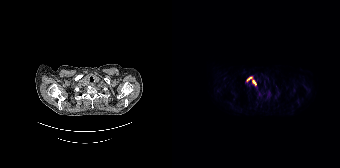
Paired axial CT (left) and PSMA PET (right), [18F]PSMA-1007 tracer. Acquired on Siemens Biograph 64-4R TruePoint. PET matrix 168×168, 4.1 mm in-plane voxel size.
Coordinates are pixels of the whole 340×168 image, on the PET (right) panel. PSMA-avid tumor lesion bounding boxes:
| # | x0 | y0 | x1 | y1 |
|---|---|---|---|---|
| 1 | 246 | 76 | 256 | 85 |